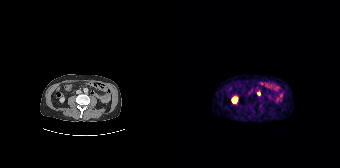
{"modality":"PSMA PET/CT","view":"axial","tracer":"68Ga-PSMA","image_size":[340,168],"boxes_on":"pet_panel","coord_format":"x0,y0,x1,y1","lesion_bboxes":[],"small_foci_centers":[[258,93]]}